Technique: Two-panel axial: CT | PSMA PET, 18F-PSMA tracer. acquired on GE Discovery 690.
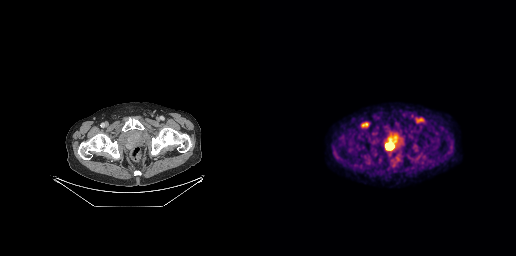
Findings: Coordinates are pixels of the whole 516×256 image, on the PET (right) panel. PSMA-avid tumor lesion bounding box (x1, y1, x2, y2): x1=385 y1=142 x2=393 y2=149.